Privacy masking over the head, with the pixels inside a rectangle set to black. Paired axial CT (left) and PSMA PET (right), 18F-PSMA tracer. Slice 408 of 413. PET matrix 200×200, 4.1 mm in-plane voxel size.
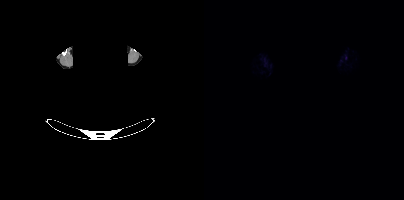
Negative for PSMA-avid disease on this slice.